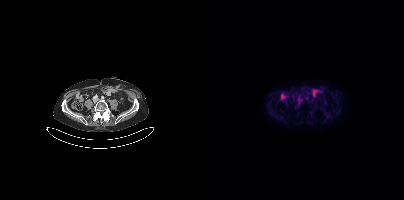
{"image_size":[404,200],"boxes_on":"pet_panel","coord_format":"x0,y0,x1,y1","psma_avid_lesions":false,"modality":"PSMA PET/CT","view":"axial","tracer":"18F-PSMA"}